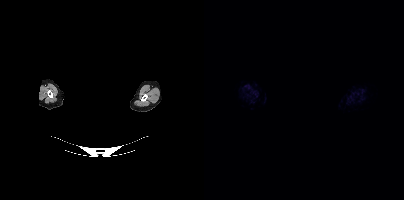
An anonymization step blacked out a rectangle over the head in this scan. Left: CT. Right: PSMA PET, same axial level, 18F tracer. Acquired on Siemens Biograph mCT Flow 20. PET matrix 200×200, 4.1 mm in-plane voxel size. This slice has no annotated PSMA-avid lesion.